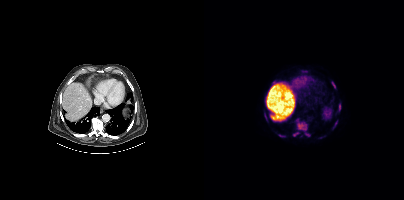
Coordinates are pixels of the whole 404×200 image, on the PET (right) panel. PSMA-avid tumor lesion bounding boxes (x1, y1, x2, y2): x1=296 y1=118 x2=310 y2=136 / x1=293 y1=132 x2=299 y2=136 / x1=332 y1=82 x2=335 y2=88 / x1=265 y1=116 x2=267 y2=120. Small PSMA-avid foci (2 to 4 PET voxels across) near (center x, center y): (279, 135) / (269, 117).